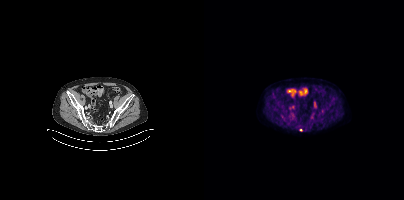
Paired axial CT (left) and PSMA PET (right), 18F-PSMA tracer. Slice 99 of 429. Coordinates are pixels of the whole 404×200 image, on the PET (right) panel. Small PSMA-avid focus (2 to 4 PET voxels across) near (center x, center y): (300, 129).